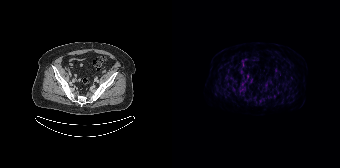
modality: PSMA PET/CT | tracer: [18F]PSMA-1007 | view: axial | PET matrix: 168×168
Coordinates are pixels of the whole 340×168 image, on the PET (right) panel. PSMA-avid tumor lesion bounding box (x0, y0)-(x1, y1): (247, 74)-(248, 78).